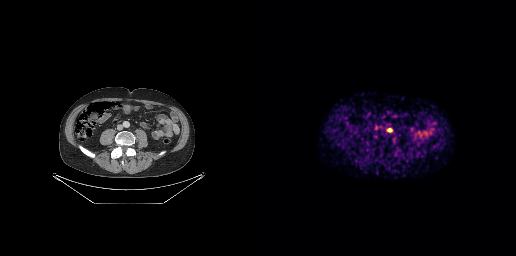
Coordinates are pixels of the whole 516×256 image, on the PET (right) panel. Small PSMA-avid focus (2 to 4 PET voxels across) near (center x, center y): (376, 127). Two-panel axial: CT | PSMA PET, 68Ga tracer. Acquired on GE Discovery 690. PET matrix 256×256, 2.7 mm in-plane voxel size.